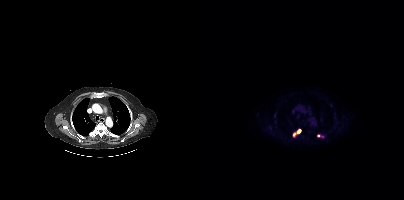
{"image_size":[404,200],"boxes_on":"pet_panel","coord_format":"x0,y0,x1,y1","partial":true,"lesion_bboxes":[[293,129,301,136]],"small_foci_centers":[[318,135]],"modality":"PSMA PET/CT","view":"axial","tracer":"[18F]PSMA-1007"}